Head region blanked for anonymization (face removed).
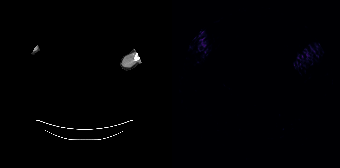
No PSMA-avid tumor lesions on this slice.